Technique: Left: CT. Right: PSMA PET, same axial level, 18F-PSMA tracer. acquired on Siemens Biograph mCT Flow 20.
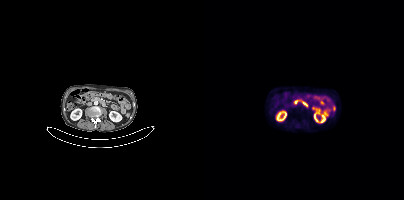
Findings: This slice has no annotated PSMA-avid lesion.